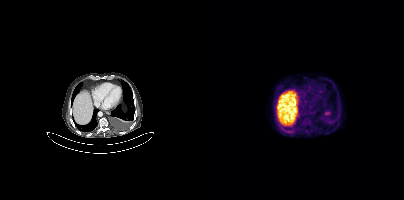
Negative for PSMA-avid disease on this slice. Paired axial CT (left) and PSMA PET (right), [18F]PSMA-1007 tracer. Slice 260 of 425.